Paired axial CT (left) and PSMA PET (right), [18F]PSMA-1007 tracer.
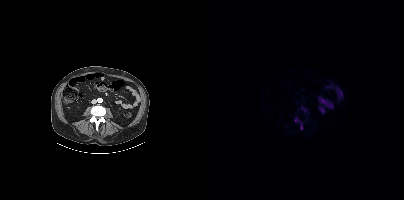
Coordinates are pixels of the whole 404×200 image, on the PET (right) panel. PSMA-avid tumor lesion bounding boxes (partial; 2 more foci not listed):
| # | x0 | y0 | x1 | y1 |
|---|---|---|---|---|
| 1 | 301 | 125 | 302 | 129 |
Small PSMA-avid focus (2 to 4 PET voxels across) near (center x, center y): (295, 120).